Technique: Paired axial CT (left) and PSMA PET (right), 18F tracer. slice 135 of 407.
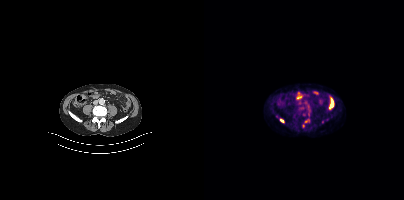
Findings: Coordinates are pixels of the whole 404×200 image, on the PET (right) panel. (showing 1 of 2 foci) Small PSMA-avid focus (2 to 4 PET voxels across) near (center x, center y): (281, 120).